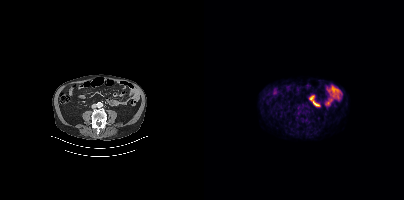
Negative for PSMA-avid disease on this slice.
modality: PSMA PET/CT | tracer: 18F-PSMA | view: axial